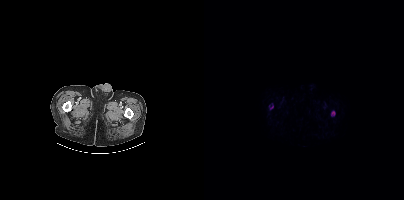
Technique: Two-panel axial: CT | PSMA PET, 18F-PSMA tracer. slice 28 of 423.
Findings: Coordinates are pixels of the whole 404×200 image, on the PET (right) panel. (showing 2 of 3 foci) PSMA-avid tumor lesion bounding boxes (x1, y1, x2, y2): x1=331 y1=111 x2=335 y2=116; x1=270 y1=105 x2=273 y2=109.